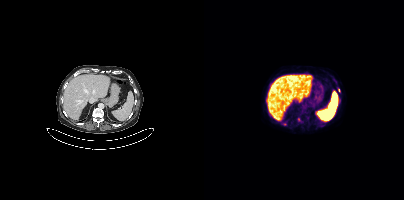
Coordinates are pixels of the whole 404×200 image, on the PET (right) panel. (showing 2 of 5 foci) Small PSMA-avid foci (2 to 4 PET voxels across) near (center x, center y): (338, 90), (298, 119).